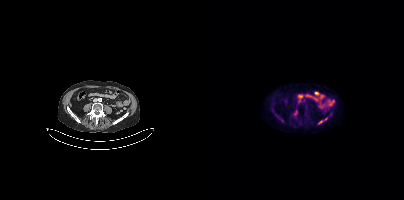
Coordinates are pixels of the whole 404×200 image, on the PET (right) panel. (showing 1 of 2 foci) Small PSMA-avid focus (2 to 4 PET voxels across) near (center x, center y): (295, 112). Left: CT. Right: PSMA PET, same axial level, 18F tracer.